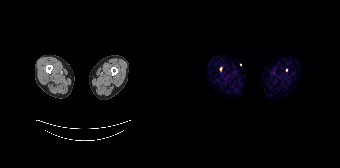
Coordinates are pixels of the whole 340×168 image, on the PET (right) panel. Small PSMA-avid foci (2 to 4 PET voxels across) near (center x, center y): (220, 68); (286, 69).